Paired axial CT (left) and PSMA PET (right), 18F-PSMA tracer. PET matrix 256×256, 2.7 mm in-plane voxel size.
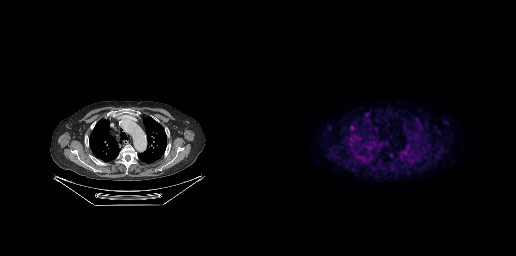
Coordinates are pixels of the whole 516×256 image, on the PET (right) panel. Small PSMA-avid focus (2 to 4 PET voxels across) near (center x, center y): (351, 127).